- Paired axial CT (left) and PSMA PET (right), 68Ga tracer
- slice 62 of 263
- PET matrix 256×256, 2.7 mm in-plane voxel size
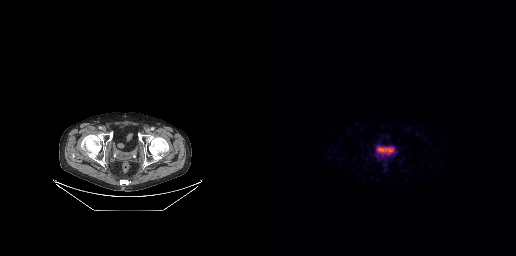
Findings: No PSMA-avid tumor lesions on this slice.